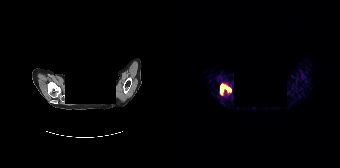
Paired axial CT (left) and PSMA PET (right), 68Ga-PSMA tracer. Acquired on Siemens Biograph 64-4R TruePoint. Slice position z = 64 mm. PET matrix 168×168, 4.1 mm in-plane voxel size. Facial anatomy redacted by setting a rectangular region of the head to black.
Coordinates are pixels of the whole 340×168 image, on the PET (right) panel. PSMA-avid tumor lesion bounding boxes:
| # | x0 | y0 | x1 | y1 |
|---|---|---|---|---|
| 1 | 220 | 84 | 231 | 94 |